Privacy masking, with the pixels inside a rectangle set to black. Paired axial CT (left) and PSMA PET (right), 18F-PSMA tracer. Slice position z = -408 mm. PET matrix 200×200, 4.1 mm in-plane voxel size.
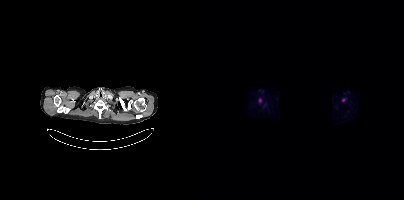
Coordinates are pixels of the whole 404×200 image, on the PET (right) panel. Small PSMA-avid foci (2 to 4 PET voxels across) near (center x, center y): (260, 100); (343, 100).